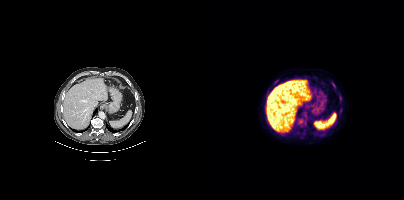
Technique: Left: CT. Right: PSMA PET, same axial level, 18F tracer. acquired on Siemens Biograph mCT Flow 20. PET matrix 200×200, 4.1 mm in-plane voxel size.
Findings: Coordinates are pixels of the whole 404×200 image, on the PET (right) panel. PSMA-avid tumor lesion bounding box (x1, y1, x2, y2): x1=332 y1=82 x2=335 y2=87. Small PSMA-avid foci (2 to 4 PET voxels across) near (center x, center y): (340, 110) | (339, 94).